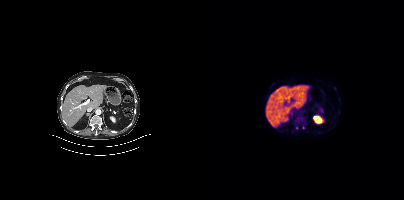
Technique: Two-panel axial: CT | PSMA PET, 18F-PSMA tracer. acquired on Siemens Biograph mCT Flow 20.
Findings: Coordinates are pixels of the whole 404×200 image, on the PET (right) panel. (showing 1 of 2 foci) Small PSMA-avid focus (2 to 4 PET voxels across) near (center x, center y): (296, 127).